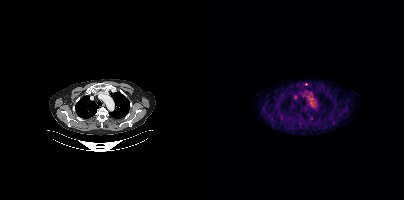
Coordinates are pixels of the whole 404×200 image, on the PET (right) panel. (showing 2 of 3 foci) Small PSMA-avid foci (2 to 4 PET voxels across) near (center x, center y): (306, 83); (281, 117).